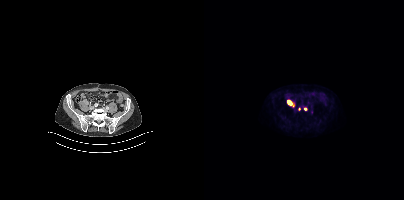
Coordinates are pixels of the whole 404×200 image, on the PET (right) panel. PSMA-avid tumor lesion bounding box (x1, y1, x2, y2): x1=287 y1=100 x2=294 y2=106. Small PSMA-avid foci (2 to 4 PET voxels across) near (center x, center y): (305, 109); (299, 109). Left: CT. Right: PSMA PET, same axial level, 18F-PSMA tracer.